Two-panel axial: CT | PSMA PET, 18F-PSMA tracer. Slice position z = 218 mm. PET matrix 200×200, 4.1 mm in-plane voxel size.
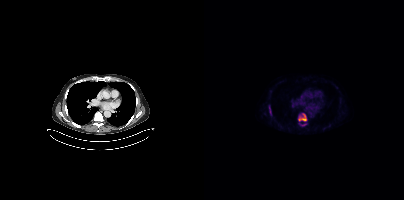
Coordinates are pixels of the whole 404×200 image, on the PET (right) panel. PSMA-avid tumor lesion bounding boxes (partial; 2 more foci not listed):
| # | x0 | y0 | x1 | y1 |
|---|---|---|---|---|
| 1 | 298 | 113 | 307 | 121 |
| 2 | 269 | 106 | 271 | 115 |
| 3 | 301 | 124 | 306 | 125 |